modality: PSMA PET/CT | tracer: 68Ga | view: axial | PET matrix: 168×168
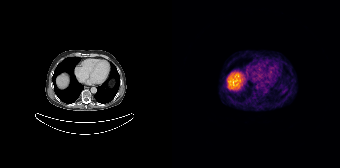
No tumor lesions annotated on this slice.